Paired axial CT (left) and PSMA PET (right), 68Ga-PSMA tracer. Acquired on Siemens Biograph mCT Flow 20. Slice 144 of 393. PET matrix 200×200, 4.1 mm in-plane voxel size.
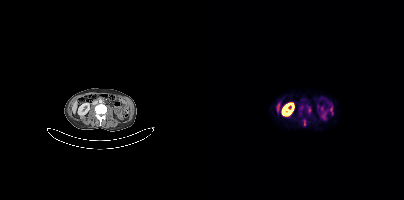
Coordinates are pixels of the whole 404×200 image, on the PET (right) panel. PSMA-avid tumor lesion bounding box (x0, y0)-(x1, y1): (303, 119)-(305, 125).